modality: PSMA PET/CT | tracer: 18F | view: axial
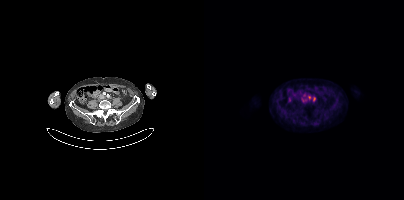
Coordinates are pixels of the whole 404×200 image, on the PET (right) panel. (showing 2 of 3 foci) Small PSMA-avid foci (2 to 4 PET voxels across) near (center x, center y): (309, 97) / (314, 98).